Left: CT. Right: PSMA PET, same axial level, [18F]PSMA-1007 tracer. Slice 123 of 423.
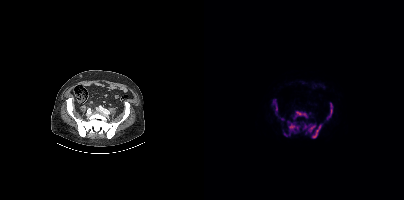
Coordinates are pixels of the whole 404×200 image, on the PET (right) panel. (showing 7 of 9 foci) PSMA-avid tumor lesion bounding boxes (x0,y0,x1,y1): [287,121,299,135] [303,124,315,132] [293,111,307,119] [311,124,322,138] [327,102,333,119] [273,99,277,110]. Small PSMA-avid focus (2 to 4 PET voxels across) near (center x, center y): (285, 134).